- Two-panel axial: CT | PSMA PET, [18F]PSMA-1007 tracer
- slice 94 of 425
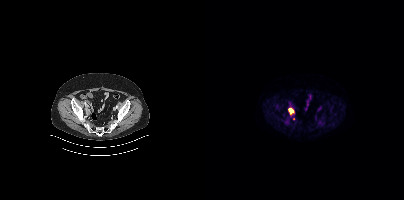
Findings: Coordinates are pixels of the whole 404×200 image, on the PET (right) panel. PSMA-avid tumor lesion bounding box (x1, y1, x2, y2): x1=288 y1=108 x2=294 y2=114. Small PSMA-avid focus (2 to 4 PET voxels across) near (center x, center y): (293, 118).